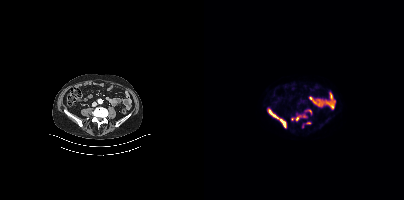
{"modality":"PSMA PET/CT","view":"axial","tracer":"[18F]PSMA-1007","image_size":[404,200],"boxes_on":"pet_panel","coord_format":"x0,y0,x1,y1","partial":true,"lesion_bboxes":[[268,109,286,127],[306,122,311,123]],"small_foci_centers":[[302,126],[297,119],[301,116],[291,118]]}